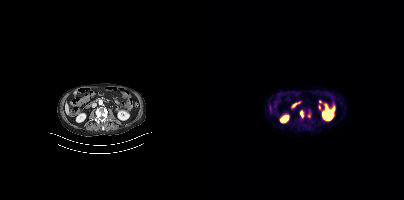
Coordinates are pixels of the whole 404×200 image, on the PET (right) panel. PSMA-avid tumor lesion bounding boxes (x1, y1, x2, y2): x1=308 y1=109 x2=311 y2=117 | x1=300 y1=111 x2=303 y2=117.